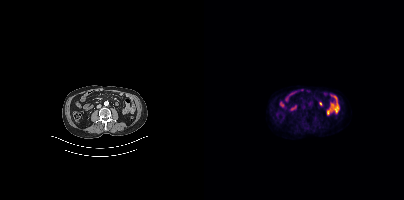
This slice has no annotated PSMA-avid lesion.
modality: PSMA PET/CT | tracer: 18F | view: axial